Left: CT. Right: PSMA PET, same axial level, 68Ga-PSMA tracer. Acquired on Siemens Biograph 64-4R TruePoint.
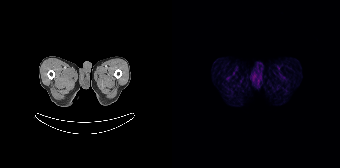
No PSMA-avid tumor lesions on this slice.